- Left: CT. Right: PSMA PET, same axial level, 18F-PSMA tracer
- slice 341 of 429
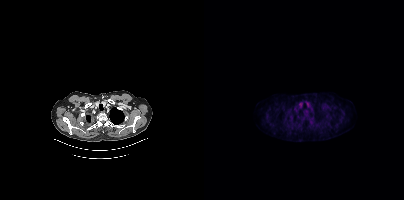
Findings: No PSMA-avid tumor lesions on this slice.